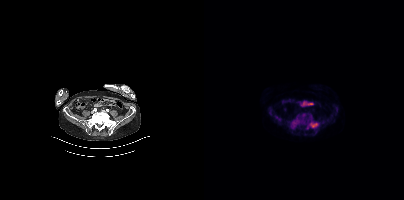
{"image_size":[404,200],"boxes_on":"pet_panel","coord_format":"x0,y0,x1,y1","lesion_bboxes":[[307,122,318,129],[290,120,297,127],[298,114,303,119]],"modality":"PSMA PET/CT","view":"axial","tracer":"18F"}